Two-panel axial: CT | PSMA PET, 18F-PSMA tracer. Acquired on GE Discovery 690.
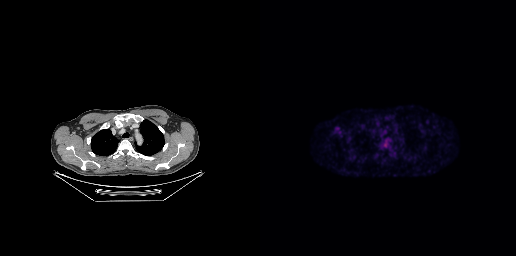
Coordinates are pixels of the whole 516×256 image, on the PET (right) panel. PSMA-avid tumor lesion bounding boxes:
| # | x0 | y0 | x1 | y1 |
|---|---|---|---|---|
| 1 | 335 | 127 | 339 | 130 |